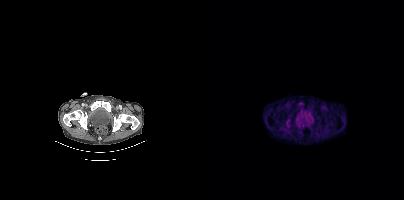
Findings: Coordinates are pixels of the whole 404×200 image, on the PET (right) panel. PSMA-avid tumor lesion bounding box (x0, y0)-(x1, y1): (286, 120)-(289, 125).
Technique: Left: CT. Right: PSMA PET, same axial level, 18F tracer. acquired on Siemens Biograph mCT Flow 20. slice position z = -1452 mm. PET matrix 200×200, 4.1 mm in-plane voxel size.